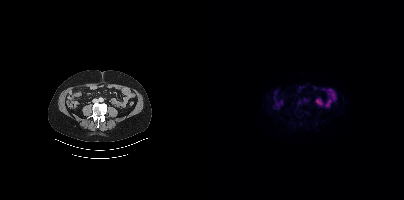
modality: PSMA PET/CT | tracer: 18F-PSMA | view: axial
Negative for PSMA-avid disease on this slice.